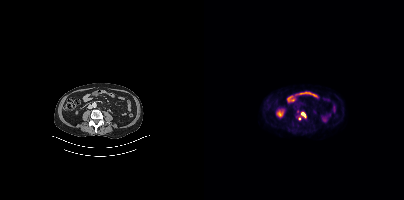
{"image_size":[404,200],"boxes_on":"pet_panel","coord_format":"x0,y0,x1,y1","lesion_bboxes":[[301,112,305,116]],"small_foci_centers":[[299,118]],"modality":"PSMA PET/CT","view":"axial","tracer":"18F-PSMA"}